Left: CT. Right: PSMA PET, same axial level, [18F]PSMA-1007 tracer.
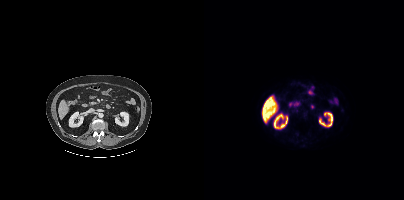
This slice has no annotated PSMA-avid lesion.